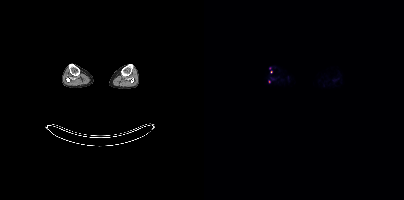
- Two-panel axial: CT | PSMA PET, 18F tracer
- acquired on Siemens Biograph mCT Flow 20
- slice position z = -1505 mm
Findings: Coordinates are pixels of the whole 404×200 image, on the PET (right) panel. (showing 1 of 2 foci) Small PSMA-avid focus (2 to 4 PET voxels across) near (center x, center y): (269, 81).